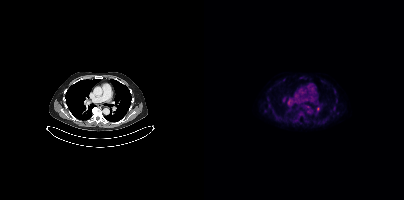
{"modality":"PSMA PET/CT","view":"axial","tracer":"18F","image_size":[404,200],"boxes_on":"pet_panel","coord_format":"x0,y0,x1,y1","lesion_bboxes":[],"small_foci_centers":[[318,108],[289,101],[308,106]]}